Left: CT. Right: PSMA PET, same axial level, 18F-PSMA tracer. Slice position z = -388 mm.
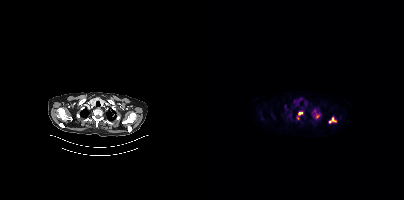
Coordinates are pixels of the whole 404×200 image, on the PET (right) panel. PSMA-avid tumor lesion bounding boxes (x1, y1, x2, y2): x1=314 y1=110 x2=319 y2=118 / x1=329 y1=117 x2=336 y2=122 / x1=298 y1=112 x2=302 y2=115. Small PSMA-avid foci (2 to 4 PET voxels across) near (center x, center y): (285, 106) / (297, 118).